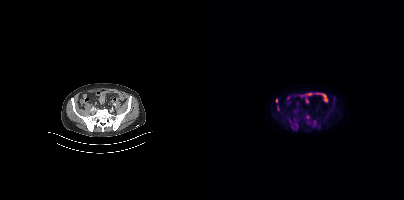
Left: CT. Right: PSMA PET, same axial level, 18F-PSMA tracer. Slice position z = -1402 mm. PET matrix 200×200, 4.1 mm in-plane voxel size.
Coordinates are pixels of the whole 404×200 image, on the PET (right) panel. PSMA-avid tumor lesion bounding boxes (partial; 1 more focus not listed):
| # | x0 | y0 | x1 | y1 |
|---|---|---|---|---|
| 1 | 306 | 115 | 309 | 119 |
Small PSMA-avid foci (2 to 4 PET voxels across) near (center x, center y): (276, 100); (308, 122); (314, 122); (296, 125).